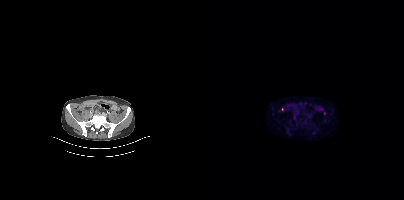
Findings: Only PSMA-avid lesion pieces thinner than 2 PET voxels on this slice (not listed).
- Left: CT. Right: PSMA PET, same axial level, 18F-PSMA tracer
- slice position z = -1454 mm
- PET matrix 200×200, 4.1 mm in-plane voxel size